- Two-panel axial: CT | PSMA PET, 18F-PSMA tracer
- slice position z = -521 mm
- PET matrix 200×200, 4.1 mm in-plane voxel size
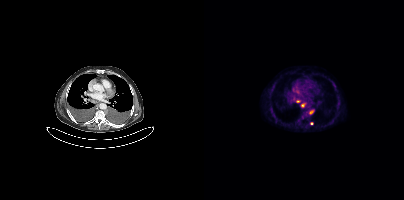
Findings: Coordinates are pixels of the whole 404×200 image, on the PET (right) panel. PSMA-avid tumor lesion bounding box (x0, y0)-(x1, y1): (309, 109)-(314, 114). Small PSMA-avid foci (2 to 4 PET voxels across) near (center x, center y): (302, 105) | (298, 101) | (311, 123).